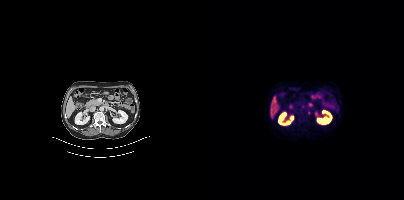
{"modality":"PSMA PET/CT","view":"axial","tracer":"[18F]PSMA-1007","image_size":[404,200],"boxes_on":"pet_panel","coord_format":"x0,y0,x1,y1","psma_avid_lesions":false}